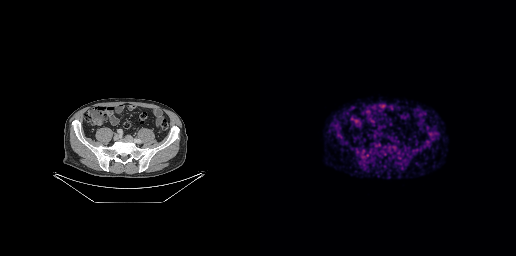
{"modality":"PSMA PET/CT","view":"axial","tracer":"[18F]PSMA-1007","image_size":[516,256],"boxes_on":"pet_panel","coord_format":"x0,y0,x1,y1","psma_avid_lesions":false}